- Two-panel axial: CT | PSMA PET, 18F-PSMA tracer
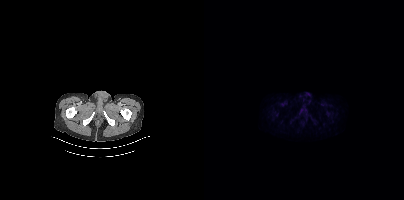
Findings: This slice has no annotated PSMA-avid lesion.